Paired axial CT (left) and PSMA PET (right), [18F]PSMA-1007 tracer.
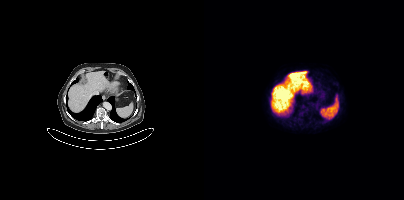
Coordinates are pixels of the whole 404×200 image, on the PET (right) panel. Small PSMA-avid focus (2 to 4 PET voxels across) near (center x, center y): (303, 106).